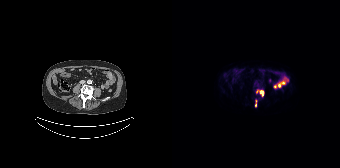
Findings: Coordinates are pixels of the whole 340×168 image, on the PET (right) panel. PSMA-avid tumor lesion bounding boxes (x0, y0)-(x1, y1): (256, 89)-(264, 96) | (255, 100)-(257, 106).
Technique: Paired axial CT (left) and PSMA PET (right), 18F tracer. acquired on Siemens Biograph 64-4R TruePoint. slice position z = -1092 mm. PET matrix 168×168, 4.1 mm in-plane voxel size.